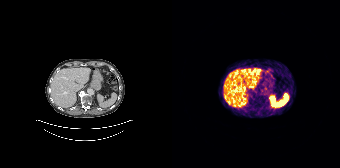
- Left: CT. Right: PSMA PET, same axial level, [68Ga]Ga-PSMA-11 tracer
- acquired on Siemens Biograph 64-4R TruePoint
- PET matrix 168×168, 4.1 mm in-plane voxel size
Findings: No PSMA-avid tumor lesions on this slice.